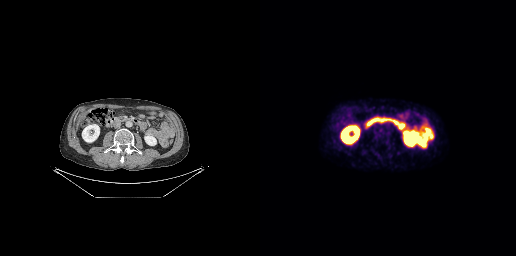
No PSMA-avid tumor lesions on this slice.
modality: PSMA PET/CT | tracer: 18F-PSMA | view: axial | PET matrix: 256×256